Paired axial CT (left) and PSMA PET (right), [68Ga]Ga-PSMA-11 tracer.
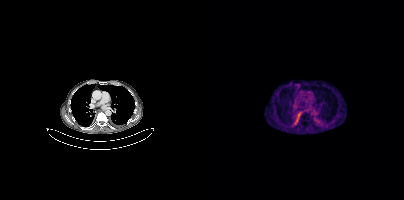
Coordinates are pixels of the whole 404×200 image, on the PET (right) panel. Small PSMA-avid focus (2 to 4 PET voxels across) near (center x, center y): (307, 110).